- a rectangle over the head was blacked out to remove identifiable facial features
- Two-panel axial: CT | PSMA PET, [18F]PSMA-1007 tracer
- slice position z = -565 mm
- PET matrix 168×168, 4.1 mm in-plane voxel size
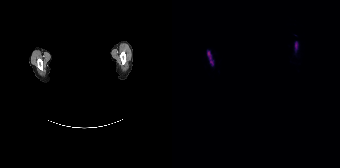
Findings: Coordinates are pixels of the whole 340×168 image, on the PET (right) panel. PSMA-avid tumor lesion bounding boxes (x0, y0)-(x1, y1): (295, 42)-(297, 49) / (208, 51)-(210, 59). Small PSMA-avid focus (2 to 4 PET voxels across) near (center x, center y): (211, 62).